- Left: CT. Right: PSMA PET, same axial level, 18F tracer
- slice position z = -225 mm
- PET matrix 256×256, 2.7 mm in-plane voxel size
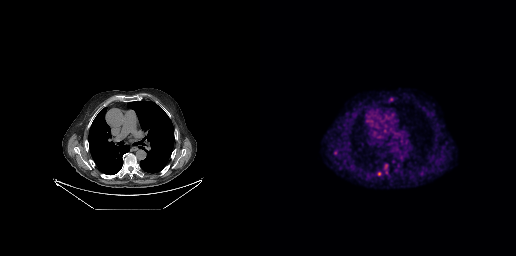
Findings: Only PSMA-avid lesion pieces thinner than 2 PET voxels on this slice (not listed).